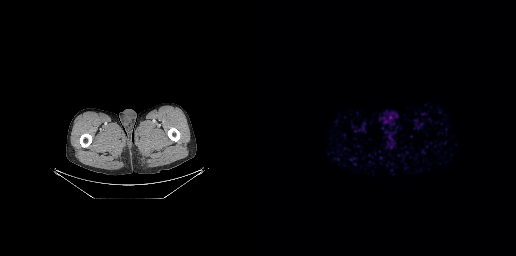
Technique: Paired axial CT (left) and PSMA PET (right), 68Ga tracer. slice 43 of 263. PET matrix 256×256, 2.7 mm in-plane voxel size.
Findings: No PSMA-avid tumor lesions on this slice.